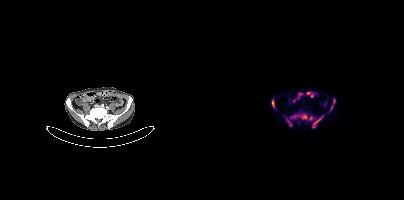
Technique: Two-panel axial: CT | PSMA PET, 18F-PSMA tracer.
Findings: Coordinates are pixels of the whole 404×200 image, on the PET (right) panel. PSMA-avid tumor lesion bounding boxes (x0, y0)-(x1, y1): (285, 113)-(312, 126) | (312, 116)-(323, 127) | (329, 98)-(335, 112) | (271, 99)-(274, 108).